Paired axial CT (left) and PSMA PET (right), 68Ga tracer.
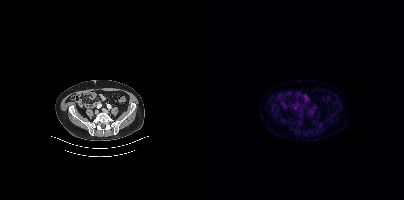
Only PSMA-avid lesion pieces thinner than 2 PET voxels on this slice (not listed).